Two-panel axial: CT | PSMA PET, [18F]PSMA-1007 tracer. Slice 259 of 415. PET matrix 200×200, 4.1 mm in-plane voxel size.
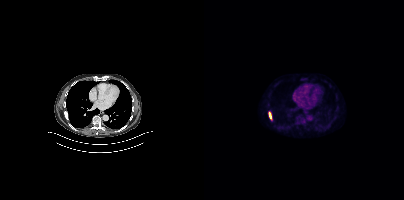
Coordinates are pixels of the whole 404×200 image, on the PET (right) panel. PSMA-avid tumor lesion bounding boxes:
| # | x0 | y0 | x1 | y1 |
|---|---|---|---|---|
| 1 | 269 | 112 | 271 | 119 |